Technique: Two-panel axial: CT | PSMA PET, [18F]PSMA-1007 tracer.
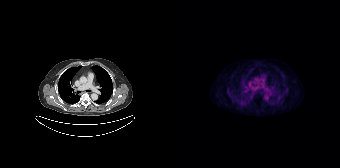
Findings: This slice has no annotated PSMA-avid lesion.